Paired axial CT (left) and PSMA PET (right), 68Ga-PSMA tracer. PET matrix 200×200, 4.1 mm in-plane voxel size.
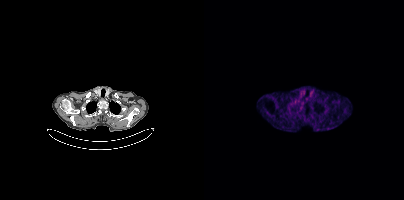
No PSMA-avid tumor lesions on this slice.